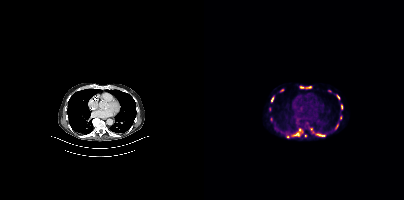
Findings: Coordinates are pixels of the whole 404×200 image, on the PET (right) panel. (showing 12 of 15 foci) PSMA-avid tumor lesion bounding boxes (x0,y0,x1,y1): [292,128,302,136]; [299,85,312,89]; [316,134,325,136]; [271,96,274,102]; [336,94,340,99]; [341,104,343,109]; [335,123,338,128]. Small PSMA-avid foci (2 to 4 PET voxels across) near (center x, center y): (281, 90); (340, 117); (311, 129); (329, 90); (305, 135).
Technique: Two-panel axial: CT | PSMA PET, 18F tracer. acquired on Siemens Biograph mCT Flow 20. slice position z = -440 mm. PET matrix 200×200, 4.1 mm in-plane voxel size.